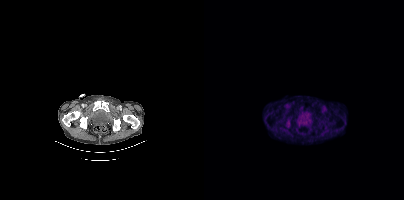
{"modality":"PSMA PET/CT","view":"axial","tracer":"18F-PSMA","image_size":[404,200],"boxes_on":"pet_panel","coord_format":"x0,y0,x1,y1","lesion_bboxes":[[287,122,289,126]]}